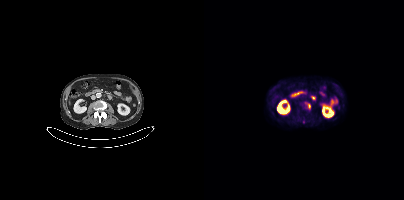
Findings: Coordinates are pixels of the whole 404×200 image, on the PET (right) panel. PSMA-avid tumor lesion bounding box (x1, y1, x2, y2): x1=308 y1=104 x2=310 y2=108.
Technique: Two-panel axial: CT | PSMA PET, 18F tracer. acquired on Siemens Biograph mCT Flow 20. slice 180 of 415.